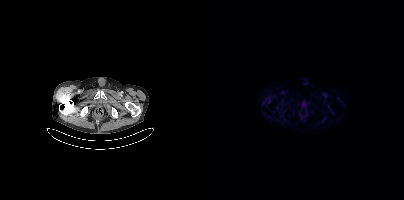
modality: PSMA PET/CT | tracer: 18F-PSMA | view: axial
No tumor lesions annotated on this slice.